- Paired axial CT (left) and PSMA PET (right), 18F-PSMA tracer
- slice position z = -1486 mm
- PET matrix 200×200, 4.1 mm in-plane voxel size
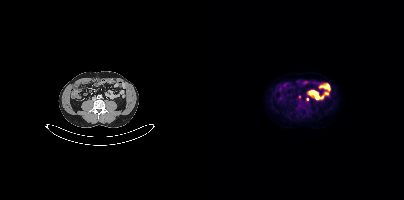
Findings: Coordinates are pixels of the whole 404×200 image, on the PET (right) panel. Small PSMA-avid foci (2 to 4 PET voxels across) near (center x, center y): (307, 99); (299, 96).